- Two-panel axial: CT | PSMA PET, 18F-PSMA tracer
- acquired on Siemens Biograph mCT Flow 20
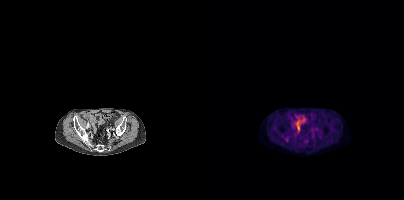
Findings: Negative for PSMA-avid disease on this slice.